The face region was removed for patient privacy by blanking a rectangle over the head.
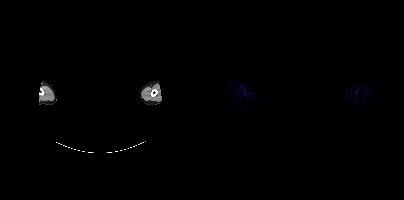
This slice has no annotated PSMA-avid lesion.